- Left: CT. Right: PSMA PET, same axial level, [18F]PSMA-1007 tracer
- slice position z = -1102 mm
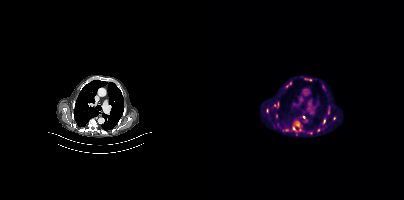
Findings: Coordinates are pixels of the whole 404×200 image, on the PET (right) panel. (showing 8 of 10 foci) PSMA-avid tumor lesion bounding boxes (x0,y0,x1,y1): [285,82,292,88], [273,101,279,108], [294,122,299,126], [266,108,268,113], [323,119,325,123]. Small PSMA-avid foci (2 to 4 PET voxels across) near (center x, center y): (276, 115), (334, 118), (294, 128).